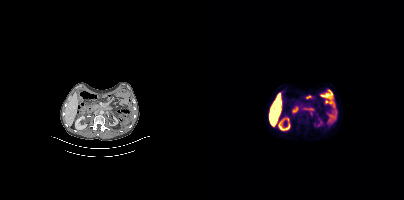
- Paired axial CT (left) and PSMA PET (right), 18F-PSMA tracer
- slice position z = -1314 mm
- PET matrix 200×200, 4.1 mm in-plane voxel size
Findings: Coordinates are pixels of the whole 404×200 image, on the PET (right) panel. Small PSMA-avid foci (2 to 4 PET voxels across) near (center x, center y): (310, 109); (311, 113).